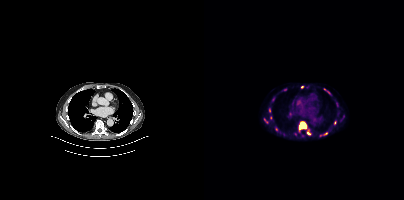
Coordinates are pixels of the whole 404×200 image, on the PET (right) panel. (showing 8 of 10 foci) PSMA-avid tumor lesion bounding boxes (x1, y1, x2, y2): x1=299 y1=122 x2=306 y2=129 | x1=324 y1=88 x2=329 y2=93. Small PSMA-avid foci (2 to 4 PET voxels across) near (center x, center y): (325, 133) | (269, 110) | (265, 120) | (302, 86) | (334, 122) | (308, 133).
modality: PSMA PET/CT | tracer: 18F | view: axial